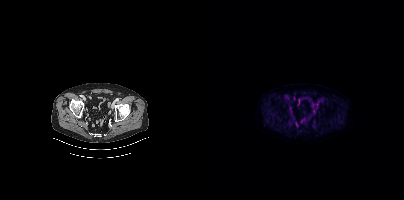
{"modality":"PSMA PET/CT","view":"axial","tracer":"18F-PSMA","image_size":[404,200],"boxes_on":"pet_panel","coord_format":"x0,y0,x1,y1","psma_avid_lesions":false}